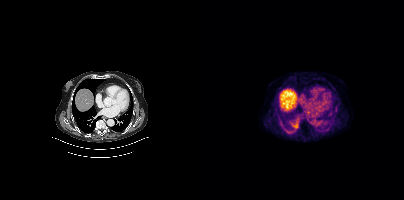
Technique: Left: CT. Right: PSMA PET, same axial level, 18F tracer. slice position z = -1054 mm.
Findings: No tumor lesions annotated on this slice.